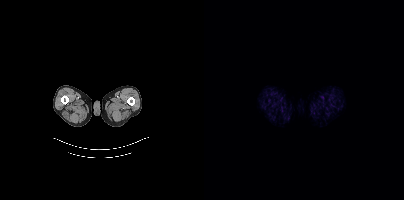
No tumor lesions annotated on this slice.